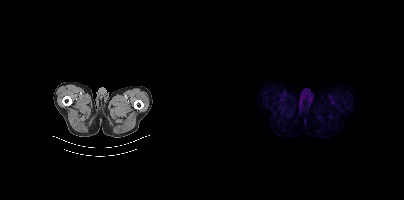
{"image_size":[404,200],"boxes_on":"pet_panel","coord_format":"x0,y0,x1,y1","psma_avid_lesions":false,"modality":"PSMA PET/CT","view":"axial","tracer":"18F-PSMA"}